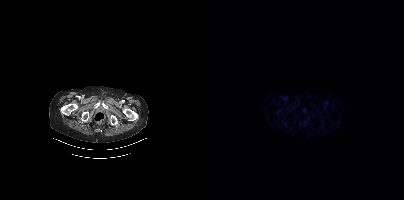
No tumor lesions annotated on this slice. Two-panel axial: CT | PSMA PET, 18F-PSMA tracer. Slice 50 of 377. PET matrix 200×200, 4.1 mm in-plane voxel size.